Paired axial CT (left) and PSMA PET (right), 18F-PSMA tracer. Acquired on Siemens Biograph mCT Flow 20. Slice position z = -352 mm.
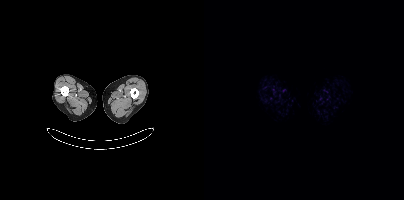
No tumor lesions annotated on this slice.